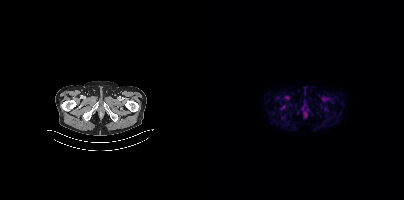
Only PSMA-avid lesion pieces thinner than 2 PET voxels on this slice (not listed). Paired axial CT (left) and PSMA PET (right), 18F-PSMA tracer. Acquired on Siemens Biograph mCT Flow 20.